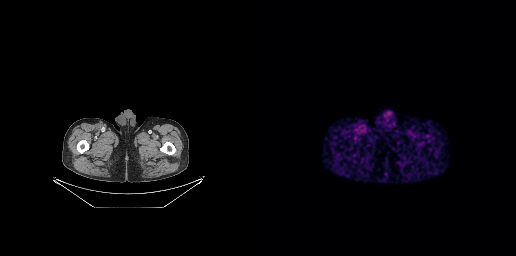
Findings: Negative for PSMA-avid disease on this slice.
- Left: CT. Right: PSMA PET, same axial level, 68Ga-PSMA tracer
- slice position z = -897 mm